Paired axial CT (left) and PSMA PET (right), 18F-PSMA tracer. Slice 107 of 165.
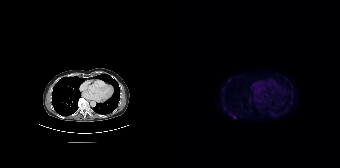
Coordinates are pixels of the whole 340×168 image, on the PET (right) panel. Small PSMA-avid focus (2 to 4 PET voxels across) near (center x, center y): (234, 117).